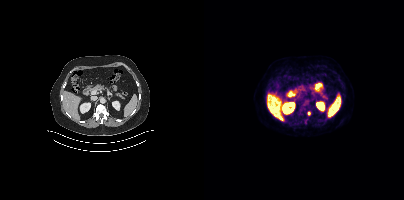
{"image_size":[404,200],"boxes_on":"pet_panel","coord_format":"x0,y0,x1,y1","lesion_bboxes":[],"small_foci_centers":[[308,113]],"modality":"PSMA PET/CT","view":"axial","tracer":"[18F]PSMA-1007"}